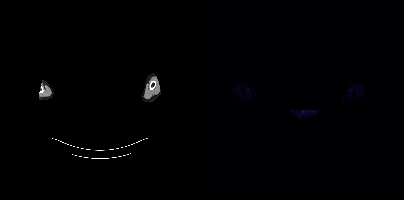
{"modality":"PSMA PET/CT","view":"axial","tracer":"[68Ga]Ga-PSMA-11","image_size":[404,200],"boxes_on":"pet_panel","coord_format":"x0,y0,x1,y1","deidentification":"head region blanked (face removed)","psma_avid_lesions":false}